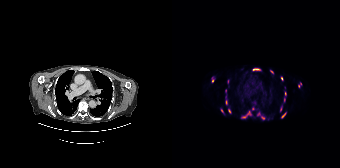
Left: CT. Right: PSMA PET, same axial level, [18F]PSMA-1007 tracer. PET matrix 168×168, 4.1 mm in-plane voxel size. Coordinates are pixels of the whole 340×168 image, on the PET (right) panel. (showing 12 of 17 foci) PSMA-avid tumor lesion bounding boxes (x0,y0,x1,y1): [252,68,260,70]; [282,113,285,117]; [226,100,227,104]. Small PSMA-avid foci (2 to 4 PET voxels across) near (center x, center y): (229, 110); (271, 71); (281, 78); (243, 116); (263, 118); (298, 86); (285, 93); (222, 110); (212, 80).